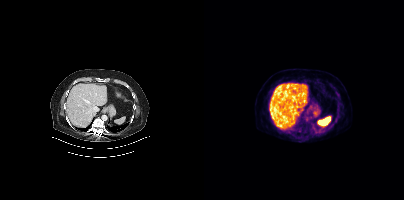
This slice has no annotated PSMA-avid lesion.